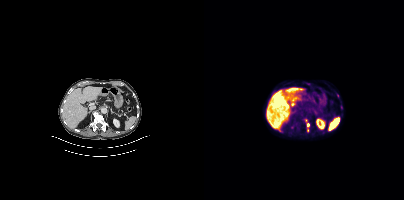
Coordinates are pixels of the whole 404×200 image, on the PET (right) panel. (showing 1 of 3 foci) Small PSMA-avid focus (2 to 4 PET voxels across) near (center x, center y): (308, 124).